Technique: Two-panel axial: CT | PSMA PET, [18F]PSMA-1007 tracer. PET matrix 200×200, 4.1 mm in-plane voxel size.
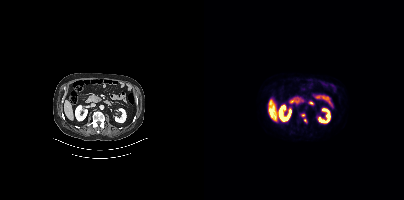
Findings: Coordinates are pixels of the whole 404×200 image, on the PET (right) panel. Small PSMA-avid foci (2 to 4 PET voxels across) near (center x, center y): (303, 115) (305, 120).